- Paired axial CT (left) and PSMA PET (right), 18F tracer
- acquired on Siemens Biograph mCT Flow 20
- slice position z = -1003 mm
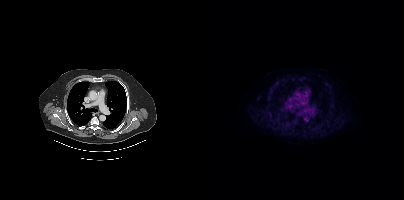
Findings: No tumor lesions annotated on this slice.